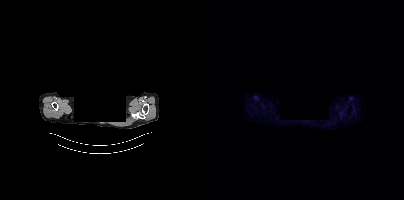
Facial anatomy redacted by setting a rectangular region of the head to black. Two-panel axial: CT | PSMA PET, 18F tracer. Slice position z = -877 mm. PET matrix 200×200, 4.1 mm in-plane voxel size. No tumor lesions annotated on this slice.